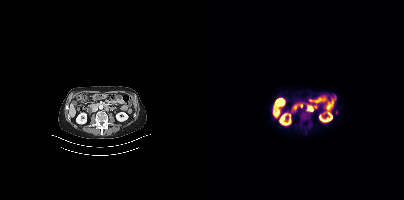
Findings: Coordinates are pixels of the whole 404×200 image, on the PET (right) panel. Small PSMA-avid focus (2 to 4 PET voxels across) near (center x, center y): (310, 108).
- Two-panel axial: CT | PSMA PET, 18F-PSMA tracer